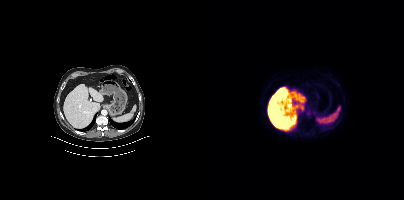
Negative for PSMA-avid disease on this slice.